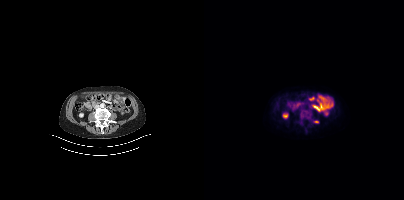
{"modality":"PSMA PET/CT","view":"axial","tracer":"18F","image_size":[404,200],"boxes_on":"pet_panel","coord_format":"x0,y0,x1,y1","lesion_bboxes":[[314,120,318,123]]}